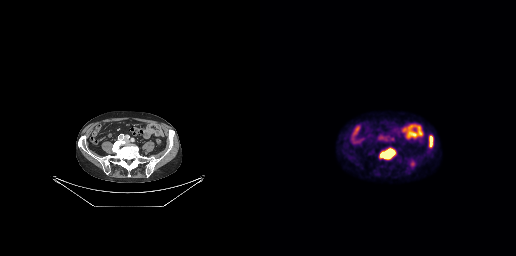
Left: CT. Right: PSMA PET, same axial level, 18F tracer. PET matrix 256×256, 2.7 mm in-plane voxel size.
Coordinates are pixels of the whole 516×256 image, on the PET (right) panel. PSMA-avid tumor lesion bounding boxes:
| # | x0 | y0 | x1 | y1 |
|---|---|---|---|---|
| 1 | 381 | 149 | 395 | 158 |
| 2 | 429 | 135 | 433 | 147 |
Small PSMA-avid focus (2 to 4 PET voxels across) near (center x, center y): (412, 164).